modality: PSMA PET/CT | tracer: [18F]PSMA-1007 | view: axial
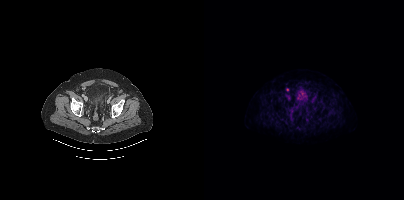
Coordinates are pixels of the whole 404×200 image, on the PET (right) panel. Small PSMA-avid focus (2 to 4 PET voxels across) near (center x, center y): (287, 89).